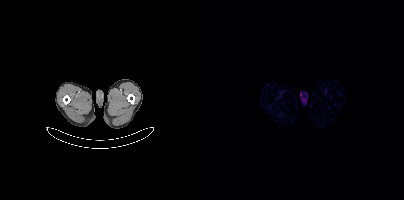
This slice has no annotated PSMA-avid lesion. Left: CT. Right: PSMA PET, same axial level, 68Ga-PSMA tracer. Acquired on Siemens Biograph mCT Flow 20. Slice position z = -1768 mm. PET matrix 200×200, 4.1 mm in-plane voxel size.